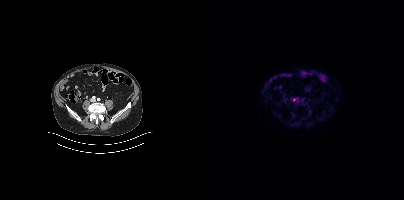
{"image_size":[404,200],"boxes_on":"pet_panel","coord_format":"x0,y0,x1,y1","lesion_bboxes":[],"small_foci_centers":[[294,99]],"modality":"PSMA PET/CT","view":"axial","tracer":"18F-PSMA"}